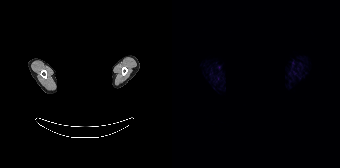
- de-identified by setting a box covering the face to black before release
- Paired axial CT (left) and PSMA PET (right), 68Ga tracer
- PET matrix 168×168, 4.1 mm in-plane voxel size
Findings: Negative for PSMA-avid disease on this slice.